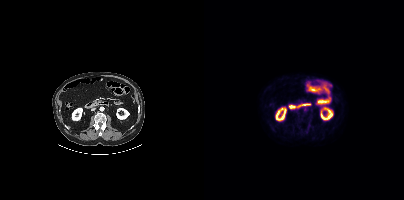
Negative for PSMA-avid disease on this slice.